Technique: Paired axial CT (left) and PSMA PET (right), 18F tracer.
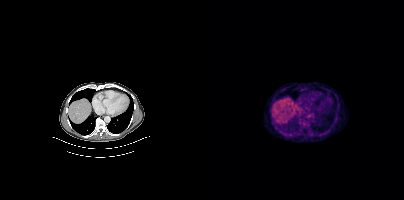
Findings: Coordinates are pixels of the whole 404×200 image, on the PET (right) panel. PSMA-avid tumor lesion bounding boxes (x1, y1, x2, y2): x1=322 y1=131 x2=326 y2=135 | x1=286 y1=133 x2=289 y2=137. Small PSMA-avid foci (2 to 4 PET voxels across) near (center x, center y): (299, 120) | (303, 125).